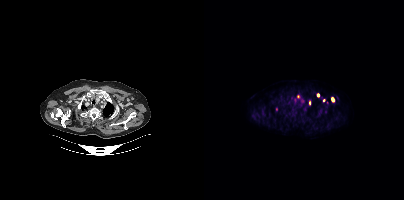
- Two-panel axial: CT | PSMA PET, 18F tracer
- slice position z = -298 mm
Findings: Coordinates are pixels of the whole 404×200 image, on the PET (right) panel. PSMA-avid tumor lesion bounding boxes (x0, y0)-(x1, y1): (331, 97)-(334, 102) / (317, 93)-(319, 97). Small PSMA-avid foci (2 to 4 PET voxels across) near (center x, center y): (309, 102) / (298, 96) / (276, 109) / (323, 100).